Two-panel axial: CT | PSMA PET, 68Ga tracer. Acquired on Siemens Biograph mCT Flow 20. Slice position z = -996 mm. PET matrix 200×200, 4.1 mm in-plane voxel size.
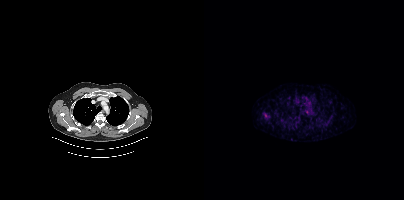
Coordinates are pixels of the whole 404×200 image, on the PET (right) panel. Small PSMA-avid focus (2 to 4 PET voxels across) near (center x, center y): (265, 115).